- Paired axial CT (left) and PSMA PET (right), [18F]PSMA-1007 tracer
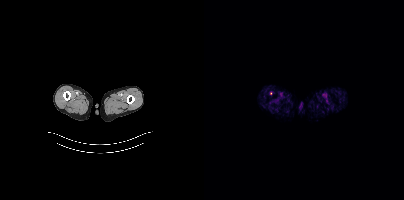
Findings: No PSMA-avid tumor lesions on this slice.